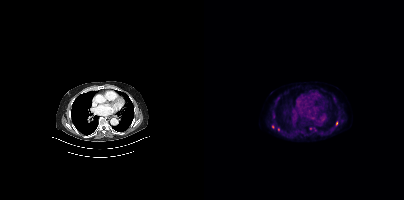
- Two-panel axial: CT | PSMA PET, 18F-PSMA tracer
- PET matrix 200×200, 4.1 mm in-plane voxel size
Findings: Coordinates are pixels of the whole 404×200 image, on the PET (right) panel. (showing 3 of 5 foci) PSMA-avid tumor lesion bounding box (x1, y1, x2, y2): x1=336 y1=121 x2=337 y2=125. Small PSMA-avid foci (2 to 4 PET voxels across) near (center x, center y): (310, 128); (272, 126).